- Two-panel axial: CT | PSMA PET, 68Ga tracer
- acquired on Siemens Biograph 64-4R TruePoint
- slice 104 of 165
- PET matrix 168×168, 4.1 mm in-plane voxel size
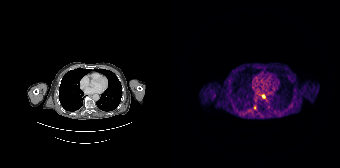
Findings: Coordinates are pixels of the whole 340×168 image, on the PET (right) panel. Small PSMA-avid foci (2 to 4 PET voxels across) near (center x, center y): (254, 107); (263, 96).